Two-panel axial: CT | PSMA PET, [18F]PSMA-1007 tracer. Slice 171 of 367. PET matrix 200×200, 4.1 mm in-plane voxel size.
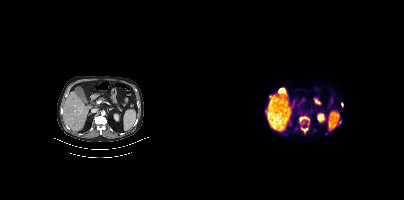
Coordinates are pixels of the whole 404×200 image, on the PET (right) panel. PSMA-avid tumor lesion bounding boxes (partial; 1 more focus not listed):
| # | x0 | y0 | x1 | y1 |
|---|---|---|---|---|
| 1 | 300 | 117 | 306 | 120 |
| 2 | 303 | 128 | 307 | 131 |
Small PSMA-avid focus (2 to 4 PET voxels across) near (center x, center y): (339, 122).